Technique: Left: CT. Right: PSMA PET, same axial level, 18F-PSMA tracer. PET matrix 200×200, 4.1 mm in-plane voxel size.
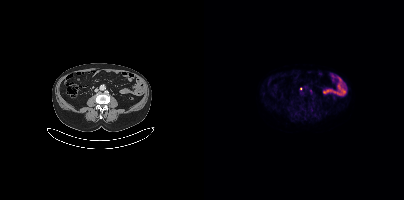
Findings: No PSMA-avid tumor lesions on this slice.